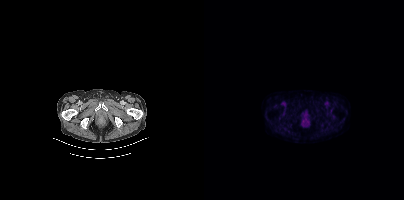
Technique: Two-panel axial: CT | PSMA PET, [18F]PSMA-1007 tracer. PET matrix 200×200, 4.1 mm in-plane voxel size.
Findings: No tumor lesions annotated on this slice.